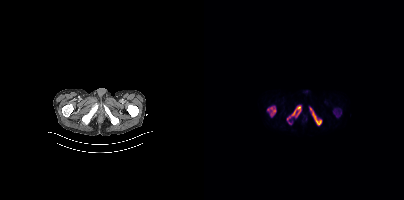
modality: PSMA PET/CT | tracer: 18F-PSMA | view: axial
Coordinates are pixels of the whole 404×200 image, on the PET (right) panel. PSMA-avid tumor lesion bounding boxes (x0,y0,x1,y1): [267,106,276,116]; [310,107,321,124]; [291,106,300,116]. Small PSMA-avid focus (2 to 4 PET voxels across) near (center x, center y): (288, 118).